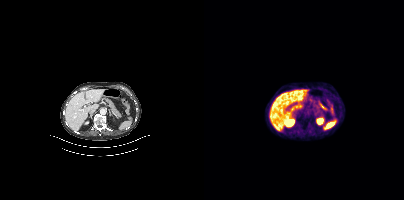
Negative for PSMA-avid disease on this slice. Paired axial CT (left) and PSMA PET (right), [68Ga]Ga-PSMA-11 tracer. Acquired on Siemens Biograph mCT Flow 20. PET matrix 200×200, 4.1 mm in-plane voxel size.